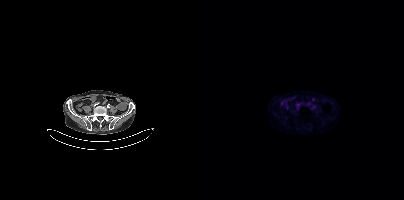
{"modality":"PSMA PET/CT","view":"axial","tracer":"18F-PSMA","image_size":[404,200],"boxes_on":"pet_panel","coord_format":"x0,y0,x1,y1","psma_avid_lesions":false}